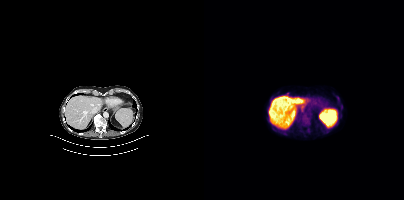
Coordinates are pixels of the whole 404×200 image, on the PET (right) panel. Small PSMA-avid focus (2 to 4 PET voxels across) near (center x, center y): (302, 110).